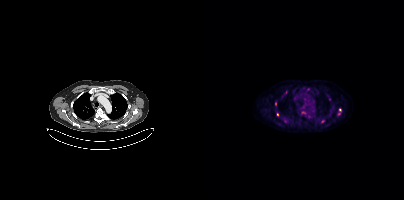
Coordinates are pixels of the whole 404×200 image, on the PET (right) panel. (showing 6 of 9 foci) Small PSMA-avid foci (2 to 4 PET voxels across) near (center x, center y): (303, 113); (308, 89); (340, 110); (286, 92); (277, 114); (275, 103).